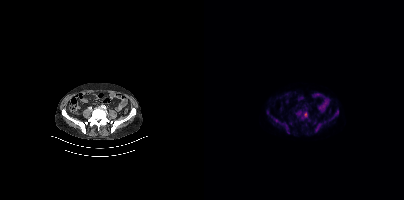
Coordinates are pixels of the whole 404×200 image, on the PET (right) panel. (showing 9 of 10 foci) PSMA-avid tumor lesion bounding boxes (x1, y1, x2, y2): x1=271 y1=117 x2=289 y2=133; x1=301 y1=111 x2=307 y2=119; x1=315 y1=123 x2=321 y2=132; x1=329 y1=112 x2=338 y2=120; x1=296 y1=111 x2=301 y2=115. Small PSMA-avid foci (2 to 4 PET voxels across) near (center x, center y): (267, 112); (324, 121); (314, 122); (290, 123).
modality: PSMA PET/CT | tracer: 18F-PSMA | view: axial